Technique: Paired axial CT (left) and PSMA PET (right), [18F]PSMA-1007 tracer. acquired on Siemens Biograph mCT Flow 20. slice 183 of 401. PET matrix 200×200, 4.1 mm in-plane voxel size.
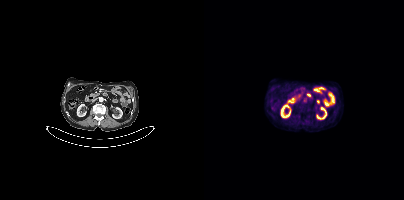
Findings: No tumor lesions annotated on this slice.